Paired axial CT (left) and PSMA PET (right), 18F tracer. The face region was removed for patient privacy by blanking a rectangle over the head.
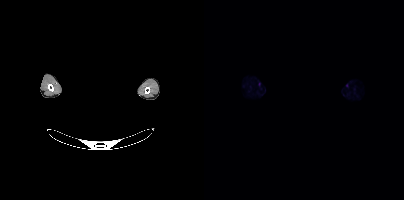
No PSMA-avid tumor lesions on this slice.